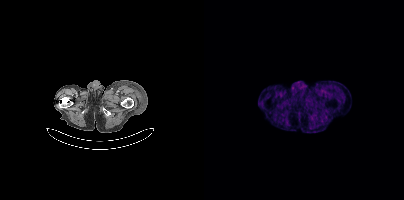
Negative for PSMA-avid disease on this slice. Two-panel axial: CT | PSMA PET, 68Ga-PSMA tracer.